modality: PSMA PET/CT | tracer: 18F-PSMA | view: axial
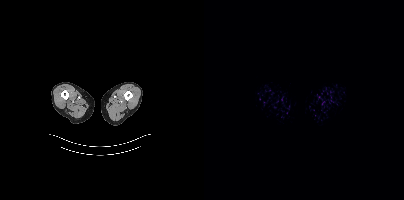
This slice has no annotated PSMA-avid lesion.